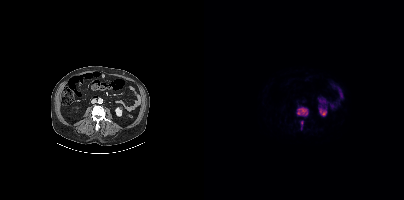
Coordinates are pixels of the whole 404×200 image, on the PET (right) panel. PSMA-avid tumor lesion bounding boxes:
| # | x0 | y0 | x1 | y1 |
|---|---|---|---|---|
| 1 | 296 | 107 | 308 | 116 |
| 2 | 301 | 120 | 303 | 129 |
Left: CT. Right: PSMA PET, same axial level, [18F]PSMA-1007 tracer. Acquired on Siemens Biograph mCT Flow 20. PET matrix 200×200, 4.1 mm in-plane voxel size.